Paired axial CT (left) and PSMA PET (right), [18F]PSMA-1007 tracer. Slice position z = -1084 mm.
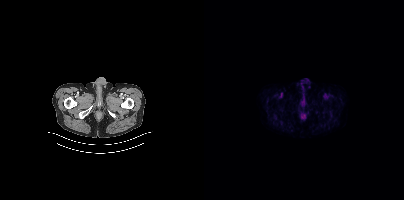
No PSMA-avid tumor lesions on this slice.